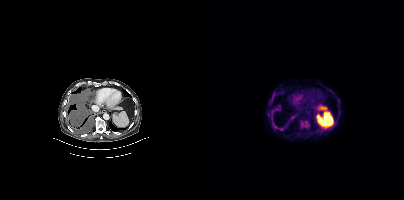
Coordinates are pixels of the whole 404×200 image, on the PET (right) panel. PSMA-avid tumor lesion bounding boxes (partial; 1 more focus not listed):
| # | x0 | y0 | x1 | y1 |
|---|---|---|---|---|
| 1 | 300 | 120 | 308 | 128 |
| 2 | 274 | 126 | 281 | 129 |
| 3 | 267 | 112 | 269 | 117 |
| 4 | 272 | 96 | 273 | 100 |
Left: CT. Right: PSMA PET, same axial level, 18F tracer. Acquired on Siemens Biograph mCT Flow 20. PET matrix 200×200, 4.1 mm in-plane voxel size.